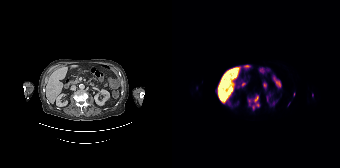
Coordinates are pixels of the whole 340×168 image, on the PET (right) panel. (showing 2 of 3 foci) PSMA-avid tumor lesion bounding boxes (x1, y1, x2, y2): x1=252 y1=95 x2=259 y2=109; x1=248 y1=99 x2=250 y2=105.